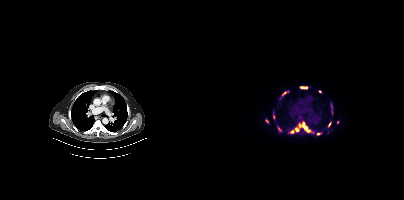
Technique: Two-panel axial: CT | PSMA PET, 18F tracer. PET matrix 200×200, 4.1 mm in-plane voxel size.
Findings: Coordinates are pixels of the whole 404×200 image, on the PET (right) panel. (showing 8 of 12 foci) PSMA-avid tumor lesion bounding boxes (x0, y0)-(x1, y1): (299, 122)-(310, 132) / (301, 87)-(307, 88) / (317, 133)-(321, 135). Small PSMA-avid foci (2 to 4 PET voxels across) near (center x, center y): (296, 129) / (292, 131) / (329, 124) / (284, 92) / (266, 120).